Left: CT. Right: PSMA PET, same axial level, 68Ga-PSMA tracer.
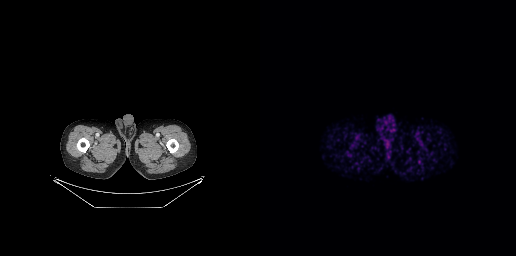
No tumor lesions annotated on this slice.